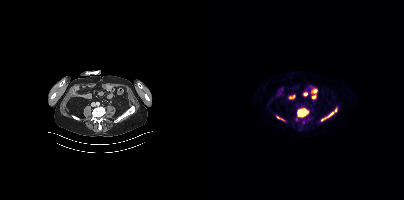
Findings: Coordinates are pixels of the whole 404×200 image, on the PET (right) panel. (showing 5 of 7 foci) PSMA-avid tumor lesion bounding boxes (x0,y0,x1,y1): [297,109,307,116], [325,112,333,118], [277,116,281,119]. Small PSMA-avid foci (2 to 4 PET voxels across) near (center x, center y): (335, 110), (322, 119).
Technique: Two-panel axial: CT | PSMA PET, [18F]PSMA-1007 tracer. acquired on Siemens Biograph mCT Flow 20. slice position z = -1298 mm. PET matrix 200×200, 4.1 mm in-plane voxel size.